Left: CT. Right: PSMA PET, same axial level, 18F-PSMA tracer. Slice 102 of 165.
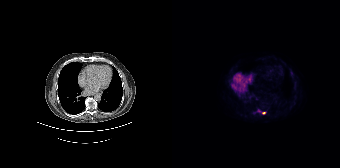
Coordinates are pixels of the whole 340×168 image, on the PET (right) panel. (showing 1 of 2 foci) Small PSMA-avid focus (2 to 4 PET voxels across) near (center x, center y): (263, 113).